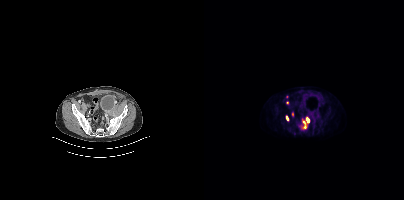
Coordinates are pixels of the whole 404×200 image, on the PET (right) panel. PSMA-avid tumor lesion bounding boxes (partial; 1 more focus not listed):
| # | x0 | y0 | x1 | y1 |
|---|---|---|---|---|
| 1 | 302 | 117 | 309 | 128 |
| 2 | 286 | 116 | 288 | 120 |
Small PSMA-avid foci (2 to 4 PET voxels across) near (center x, center y): (287, 97); (287, 102).
Paired axial CT (left) and PSMA PET (right), 18F tracer. Acquired on Siemens Biograph mCT Flow 20.